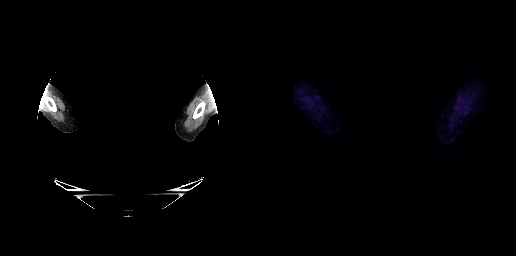
Findings: No PSMA-avid tumor lesions on this slice.
- a rectangle over the head was blacked out to remove identifiable facial features
- Two-panel axial: CT | PSMA PET, 18F-PSMA tracer
- PET matrix 256×256, 2.7 mm in-plane voxel size